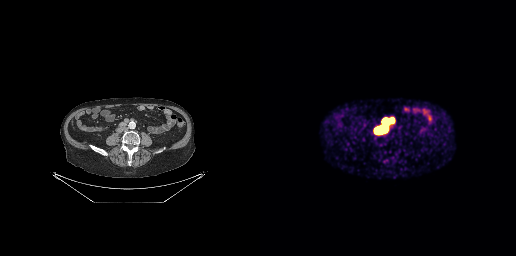
Left: CT. Right: PSMA PET, same axial level, 68Ga tracer. Acquired on GE Discovery 690. PET matrix 256×256, 2.7 mm in-plane voxel size.
Coordinates are pixels of the whole 516×256 image, on the PET (right) panel. PSMA-avid tumor lesion bounding boxes:
| # | x0 | y0 | x1 | y1 |
|---|---|---|---|---|
| 1 | 375 | 119 | 393 | 132 |